- Paired axial CT (left) and PSMA PET (right), [18F]PSMA-1007 tracer
- acquired on Siemens Biograph mCT Flow 20
- slice position z = -816 mm
- PET matrix 200×200, 4.1 mm in-plane voxel size
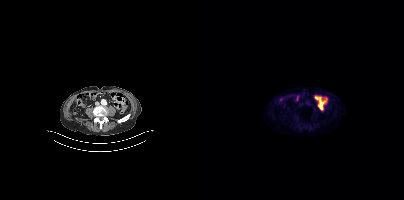
Findings: This slice has no annotated PSMA-avid lesion.